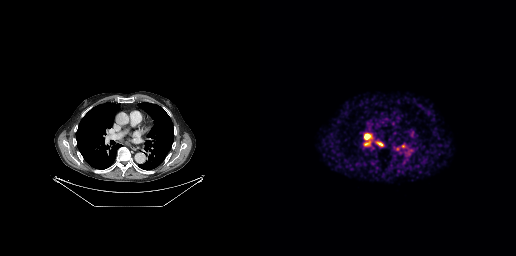
{"modality":"PSMA PET/CT","view":"axial","tracer":"68Ga-PSMA","image_size":[516,256],"boxes_on":"pet_panel","coord_format":"x0,y0,x1,y1","lesion_bboxes":[[364,133,371,139],[364,142,370,145],[377,142,381,145]]}